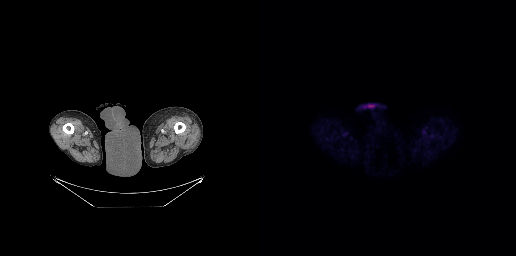
Two-panel axial: CT | PSMA PET, 18F-PSMA tracer. Slice position z = -1032 mm. No PSMA-avid tumor lesions on this slice.